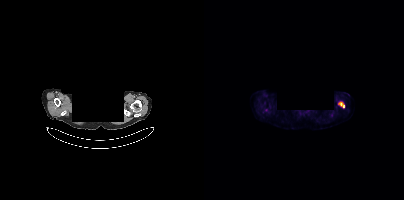
Findings: Coordinates are pixels of the whole 404×200 image, on the PET (right) panel. PSMA-avid tumor lesion bounding box (x1, y1, x2, y2): x1=338 y1=102 x2=344 y2=107.
- Left: CT. Right: PSMA PET, same axial level, 18F-PSMA tracer
- acquired on Siemens Biograph mCT Flow 20
- face de-identified by blanking a block of the head